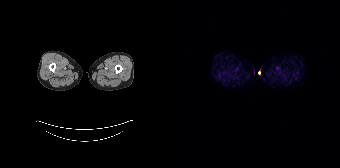
modality: PSMA PET/CT | tracer: [68Ga]Ga-PSMA-11 | view: axial | PET matrix: 168×168
No tumor lesions annotated on this slice.